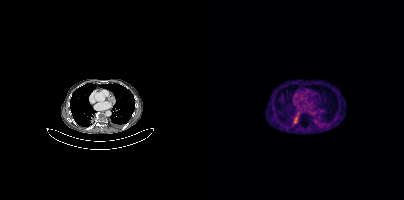
Left: CT. Right: PSMA PET, same axial level, 68Ga-PSMA tracer. PET matrix 200×200, 4.1 mm in-plane voxel size. This slice has no annotated PSMA-avid lesion.